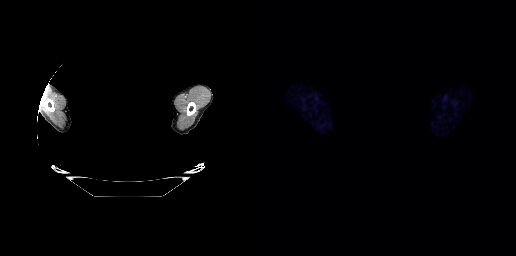
{"modality":"PSMA PET/CT","view":"axial","tracer":"[18F]PSMA-1007","image_size":[516,256],"boxes_on":"pet_panel","coord_format":"x0,y0,x1,y1","psma_avid_lesions":false,"de-identification":"rectangular block over head set to black"}